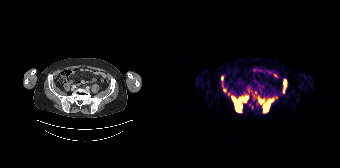
- Two-panel axial: CT | PSMA PET, [68Ga]Ga-PSMA-11 tracer
- PET matrix 168×168, 4.1 mm in-plane voxel size
Findings: Coordinates are pixels of the whole 340×168 image, on the PET (right) panel. (showing 7 of 8 foci) PSMA-avid tumor lesion bounding boxes (x1, y1, x2, y2): x1=233 y1=95 x2=248 y2=112; x1=263 y1=99 x2=273 y2=112; x1=283 y1=80 x2=286 y2=92; x1=259 y1=99 x2=263 y2=103. Small PSMA-avid foci (2 to 4 PET voxels across) near (center x, center y): (225, 90); (254, 98); (253, 94).